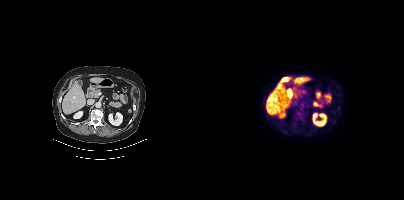
Technique: Paired axial CT (left) and PSMA PET (right), 18F-PSMA tracer. slice 224 of 462.
Findings: This slice has no annotated PSMA-avid lesion.